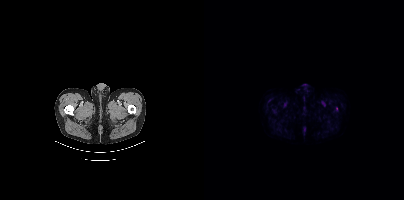
Findings: No PSMA-avid tumor lesions on this slice.
- Left: CT. Right: PSMA PET, same axial level, 18F-PSMA tracer
- slice 36 of 417
- PET matrix 200×200, 4.1 mm in-plane voxel size